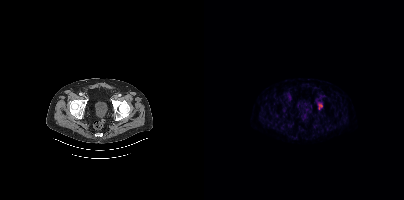
{"image_size":[404,200],"boxes_on":"pet_panel","coord_format":"x0,y0,x1,y1","lesion_bboxes":[[319,104,322,109]],"modality":"PSMA PET/CT","view":"axial","tracer":"18F"}